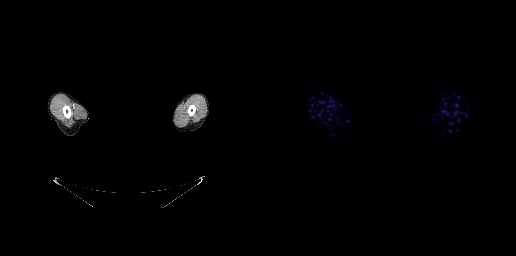
Technique: Left: CT. Right: PSMA PET, same axial level, 68Ga tracer.
Note: Face de-identified by blanking a block of the head.
Findings: No tumor lesions annotated on this slice.